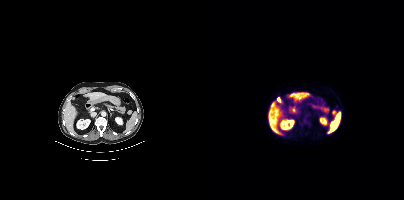
Coordinates are pixels of the whole 404×200 image, on the PET (right) panel. PSMA-avid tumor lesion bounding box (x0, y0)-(x1, y1): (332, 110)-(336, 114).
modality: PSMA PET/CT | tracer: 18F | view: axial